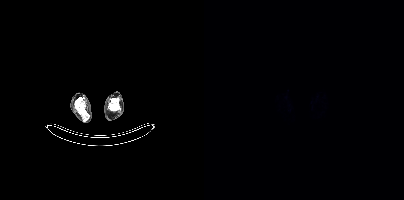
No tumor lesions annotated on this slice.